Technique: Paired axial CT (left) and PSMA PET (right), [18F]PSMA-1007 tracer. PET matrix 200×200, 4.1 mm in-plane voxel size.
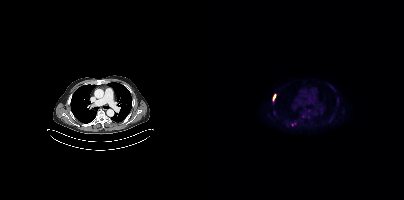
Findings: Coordinates are pixels of the whole 404×200 image, on the PET (right) panel. (showing 4 of 5 foci) PSMA-avid tumor lesion bounding box (x0,y0,x1,y1): [273,94,275,100]. Small PSMA-avid foci (2 to 4 PET voxels across) near (center x, center y): (308, 110) (292, 124) (330, 119).